Technique: Two-panel axial: CT | PSMA PET, 68Ga tracer. slice 2 of 263.
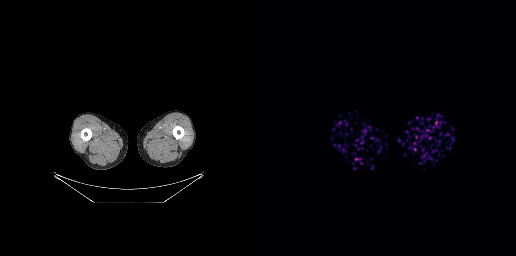
Findings: No PSMA-avid tumor lesions on this slice.